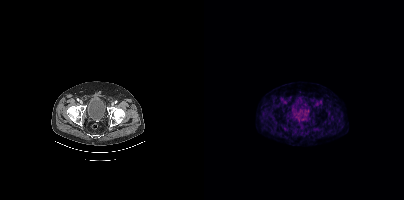
- Paired axial CT (left) and PSMA PET (right), 18F-PSMA tracer
- PET matrix 200×200, 4.1 mm in-plane voxel size
Findings: This slice has no annotated PSMA-avid lesion.